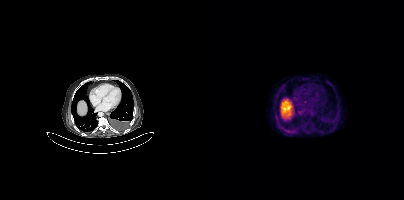
This slice has no annotated PSMA-avid lesion.